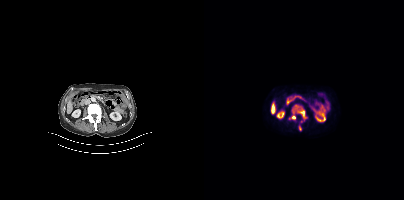
{"modality":"PSMA PET/CT","view":"axial","tracer":"[18F]PSMA-1007","image_size":[404,200],"boxes_on":"pet_panel","coord_format":"x0,y0,x1,y1","lesion_bboxes":[[289,104,307,122],[298,125,301,130]]}